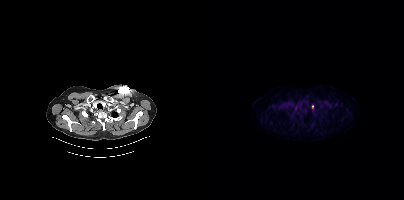
Findings: Only PSMA-avid lesion pieces thinner than 2 PET voxels on this slice (not listed).
Technique: Left: CT. Right: PSMA PET, same axial level, [18F]PSMA-1007 tracer. PET matrix 200×200, 4.1 mm in-plane voxel size.